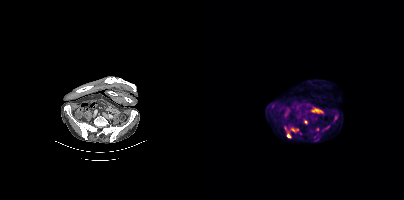
{"image_size":[404,200],"boxes_on":"pet_panel","coord_format":"x0,y0,x1,y1","lesion_bboxes":[[285,127,291,137],[291,128,298,132],[324,125,330,129]],"small_foci_centers":[[336,117],[305,122],[273,105],[317,129]],"modality":"PSMA PET/CT","view":"axial","tracer":"18F-PSMA"}